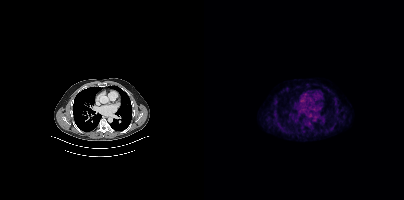
Negative for PSMA-avid disease on this slice. Two-panel axial: CT | PSMA PET, 18F-PSMA tracer. Acquired on Siemens Biograph mCT Flow 20.